A rectangle over the head was blacked out to remove identifiable facial features. Two-panel axial: CT | PSMA PET, [18F]PSMA-1007 tracer. Acquired on Siemens Biograph mCT Flow 20. Slice position z = -655 mm.
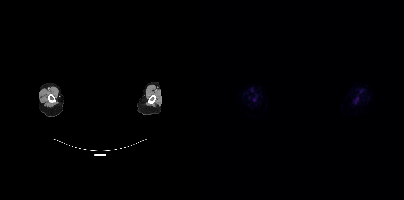
Coordinates are pixels of the whole 404×200 image, on the PET (right) panel. Small PSMA-avid foci (2 to 4 PET voxels across) near (center x, center y): (254, 99); (357, 100).